Two-panel axial: CT | PSMA PET, 68Ga tracer.
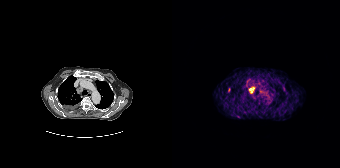
Coordinates are pixels of the whole 340×168 image, on the PET (right) panel. (showing 2 of 3 foci) PSMA-avid tumor lesion bounding boxes (x0,y0,x1,y1): [249,86,255,93]; [228,88,230,92].